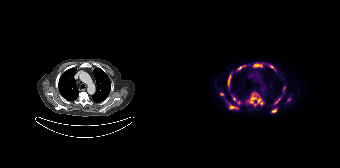
modality: PSMA PET/CT | tracer: 18F-PSMA | view: axial | PET matrix: 168×168
Coordinates are pixels of the whole 340×168 image, on the PET (right) panel. (showing 13 of 14 foci) PSMA-avid tumor lesion bounding boxes (x0, y0)-(x1, y1): (248, 92)-(263, 105) | (229, 104)-(238, 109) | (228, 74)-(231, 86) | (253, 64)-(262, 67) | (271, 108)-(276, 112) | (237, 66)-(242, 70) | (275, 98)-(280, 103) | (270, 66)-(275, 70). Small PSMA-avid foci (2 to 4 PET voxels across) near (center x, center y): (234, 98) | (221, 94) | (238, 102) | (284, 88) | (288, 99).